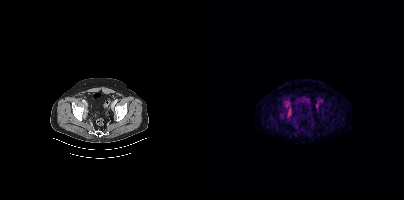
Coordinates are pixels of the whole 404×200 image, on the PET (right) panel. Small PSMA-avid foci (2 to 4 PET voxels across) near (center x, center y): (289, 113); (289, 109).